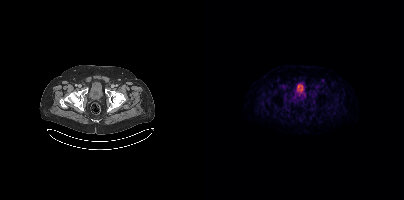
Coordinates are pixels of the whole 404×200 image, on the PET (right) panel. PSMA-avid tumor lesion bounding boxes:
| # | x0 | y0 | x1 | y1 |
|---|---|---|---|---|
| 1 | 287 | 85 | 291 | 88 |
Left: CT. Right: PSMA PET, same axial level, 18F-PSMA tracer. PET matrix 200×200, 4.1 mm in-plane voxel size.